Technique: Paired axial CT (left) and PSMA PET (right), [18F]PSMA-1007 tracer. slice position z = -420 mm. PET matrix 200×200, 4.1 mm in-plane voxel size.
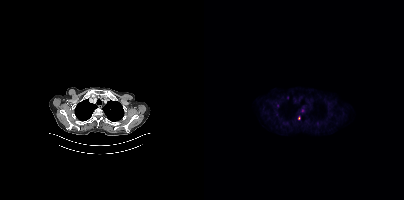
Findings: Coordinates are pixels of the whole 404×200 image, on the PET (right) panel. (showing 1 of 2 foci) Small PSMA-avid focus (2 to 4 PET voxels across) near (center x, center y): (299, 117).